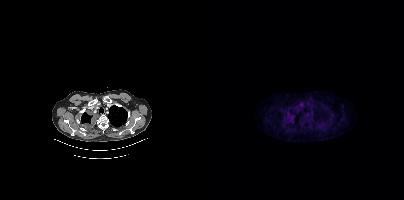
{"modality":"PSMA PET/CT","view":"axial","tracer":"18F","image_size":[404,200],"boxes_on":"pet_panel","coord_format":"x0,y0,x1,y1","psma_avid_lesions":false}